Two-panel axial: CT | PSMA PET, 18F tracer.
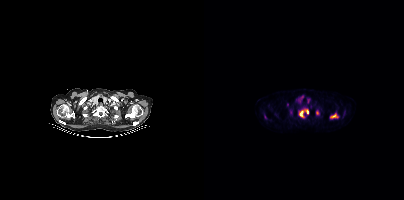
Coordinates are pixels of the whole 404×200 image, on the PET (right) panel. PSMA-avid tumor lesion bounding boxes (x1, y1, x2, y2): x1=299 y1=110 x2=303 y2=116 | x1=331 y1=114 x2=337 y2=117 | x1=306 y1=110 x2=308 y2=114. Small PSMA-avid focus (2 to 4 PET voxels across) near (center x, center y): (317, 112).